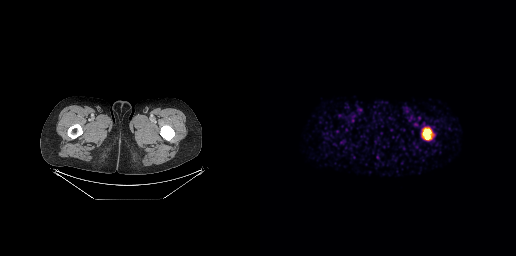
Findings: Coordinates are pixels of the whole 516×256 image, on the PET (right) panel. PSMA-avid tumor lesion bounding box (x0,y0,x1,y1): [422,128,432,139].
- Left: CT. Right: PSMA PET, same axial level, 68Ga-PSMA tracer